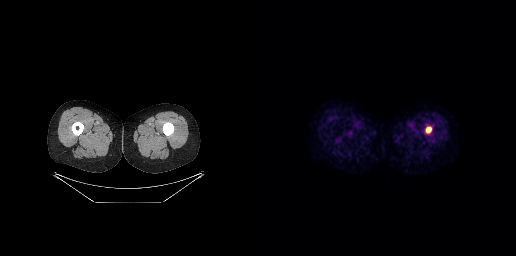
Coordinates are pixels of the whole 516×256 image, on the PET (right) panel. PSMA-avid tumor lesion bounding box (x0, y0)-(x1, y1): (426, 127)-(431, 132).
modality: PSMA PET/CT | tracer: [68Ga]Ga-PSMA-11 | view: axial